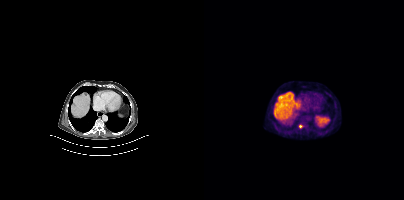
{"modality":"PSMA PET/CT","view":"axial","tracer":"18F","image_size":[404,200],"boxes_on":"pet_panel","coord_format":"x0,y0,x1,y1","lesion_bboxes":[[298,124,303,128]]}